Technique: Left: CT. Right: PSMA PET, same axial level, 68Ga tracer. slice position z = -965 mm. PET matrix 256×256, 2.7 mm in-plane voxel size.
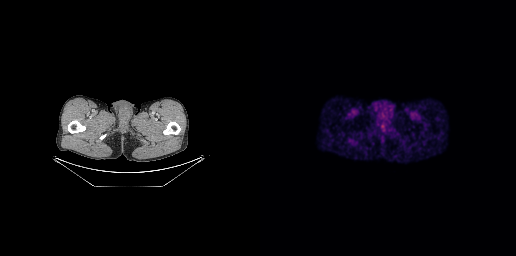
Findings: No PSMA-avid tumor lesions on this slice.